Two-panel axial: CT | PSMA PET, [18F]PSMA-1007 tracer.
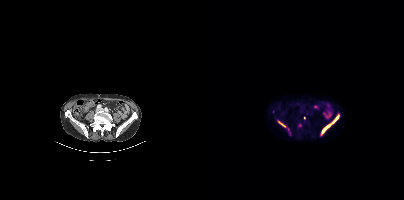
Coordinates are pixels of the whole 404×200 image, on the PET (right) panel. PSMA-avid tumor lesion bounding boxes (partial; 2 more foci not listed):
| # | x0 | y0 | x1 | y1 |
|---|---|---|---|---|
| 1 | 322 | 116 | 338 | 133 |
| 2 | 278 | 121 | 285 | 126 |
Small PSMA-avid focus (2 to 4 PET voxels across) near (center x, center y): (289, 133).